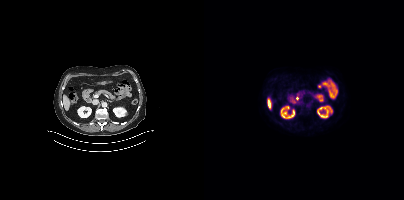
Technique: Paired axial CT (left) and PSMA PET (right), 18F tracer. acquired on Siemens Biograph mCT Flow 20. slice 213 of 436. PET matrix 200×200, 4.1 mm in-plane voxel size.
Findings: No tumor lesions annotated on this slice.